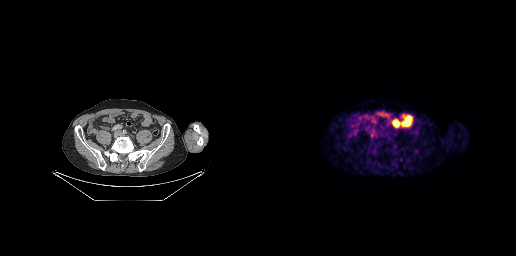
{"modality":"PSMA PET/CT","view":"axial","tracer":"68Ga","image_size":[516,256],"boxes_on":"pet_panel","coord_format":"x0,y0,x1,y1","partial":true,"lesion_bboxes":[]}